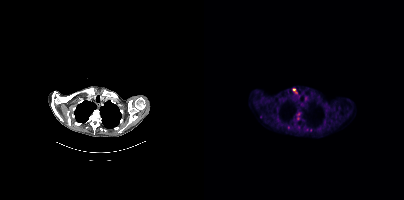
- Paired axial CT (left) and PSMA PET (right), 18F-PSMA tracer
Findings: Coordinates are pixels of the whole 404×200 image, on the PET (right) panel. (showing 3 of 8 foci) Small PSMA-avid foci (2 to 4 PET voxels across) near (center x, center y): (294, 89), (298, 118), (298, 114).